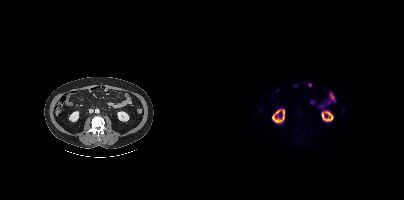
No tumor lesions annotated on this slice.